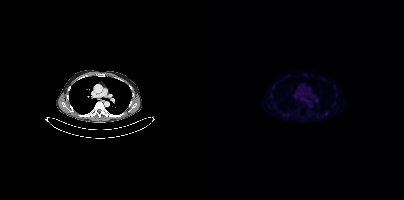
- Paired axial CT (left) and PSMA PET (right), 18F-PSMA tracer
- PET matrix 200×200, 4.1 mm in-plane voxel size
Findings: Coordinates are pixels of the whole 404×200 image, on the PET (right) panel. Small PSMA-avid focus (2 to 4 PET voxels across) near (center x, center y): (326, 113).